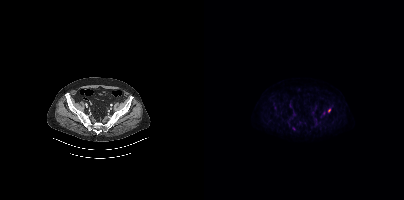
Findings: Only PSMA-avid lesion pieces thinner than 2 PET voxels on this slice (not listed).
Technique: Paired axial CT (left) and PSMA PET (right), 18F-PSMA tracer. slice 121 of 450.